Paired axial CT (left) and PSMA PET (right), 18F tracer. Acquired on Siemens Biograph mCT Flow 20. Slice position z = -172 mm. PET matrix 200×200, 4.1 mm in-plane voxel size.
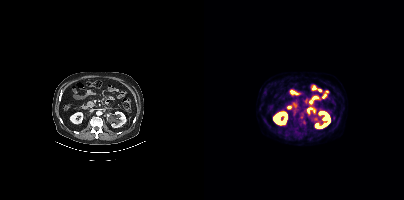
No PSMA-avid tumor lesions on this slice.